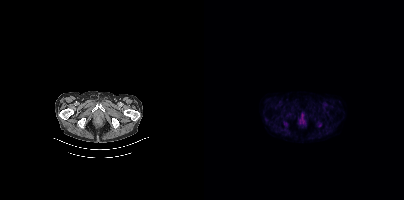
Negative for PSMA-avid disease on this slice.
modality: PSMA PET/CT | tracer: [18F]PSMA-1007 | view: axial